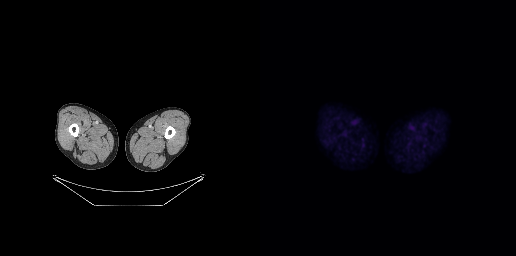
Negative for PSMA-avid disease on this slice.